Technique: Two-panel axial: CT | PSMA PET, 18F tracer.
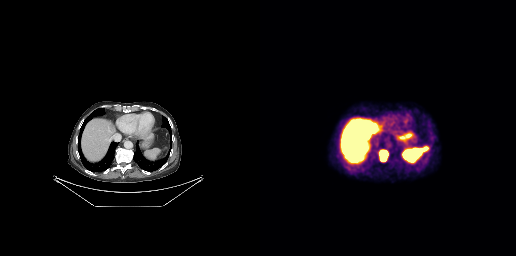
Findings: Coordinates are pixels of the whole 516×256 image, on the PET (right) panel. PSMA-avid tumor lesion bounding box (x0,y0,x1,y1): [379,151,387,161].